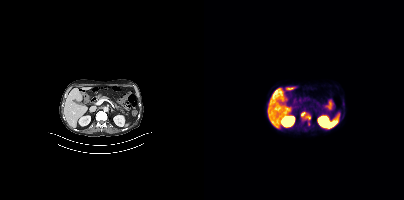
Coordinates are pixels of the whole 404×200 image, on the PET (right) panel. (showing 1 of 3 foci) PSMA-avid tumor lesion bounding box (x1, y1, x2, y2): x1=301 y1=112 x2=310 y2=120.